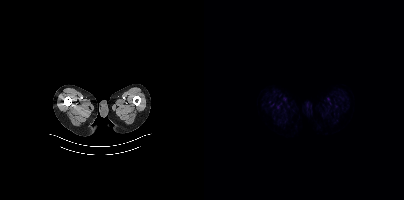
- Paired axial CT (left) and PSMA PET (right), 18F tracer
Findings: No tumor lesions annotated on this slice.